- Left: CT. Right: PSMA PET, same axial level, [18F]PSMA-1007 tracer
- slice 350 of 427
- PET matrix 200×200, 4.1 mm in-plane voxel size
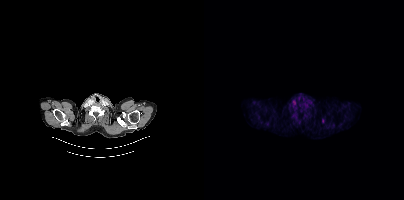
Findings: This slice has no annotated PSMA-avid lesion.